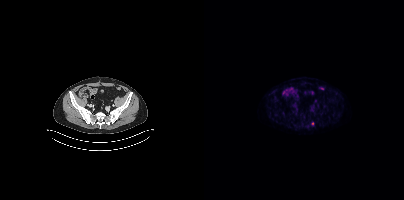
Only PSMA-avid lesion pieces thinner than 2 PET voxels on this slice (not listed). Paired axial CT (left) and PSMA PET (right), 68Ga-PSMA tracer. Acquired on Siemens Biograph mCT Flow 20. PET matrix 200×200, 4.1 mm in-plane voxel size.